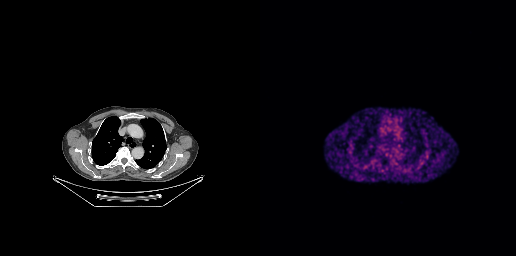
Negative for PSMA-avid disease on this slice. Two-panel axial: CT | PSMA PET, 68Ga-PSMA tracer. PET matrix 256×256, 2.7 mm in-plane voxel size.